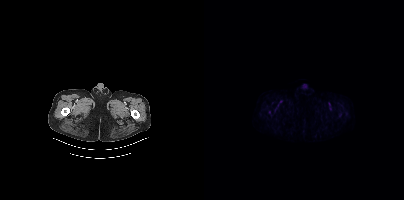
Findings: This slice has no annotated PSMA-avid lesion.
Technique: Two-panel axial: CT | PSMA PET, 18F-PSMA tracer. acquired on Siemens Biograph mCT Flow 20.